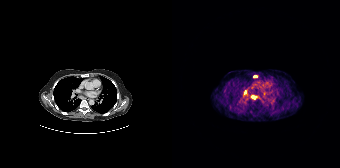
Technique: Paired axial CT (left) and PSMA PET (right), [68Ga]Ga-PSMA-11 tracer. slice 133 of 195. PET matrix 168×168, 4.1 mm in-plane voxel size.
Findings: Coordinates are pixels of the whole 340×168 image, on the PET (right) panel. (showing 3 of 4 foci) PSMA-avid tumor lesion bounding boxes (x0, y0)-(x1, y1): (251, 95)-(257, 99) | (253, 75)-(257, 77) | (244, 90)-(246, 94).